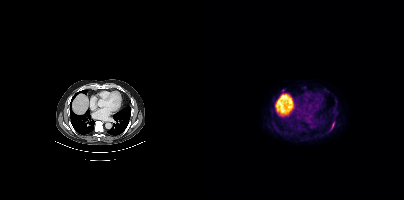
Paired axial CT (left) and PSMA PET (right), [18F]PSMA-1007 tracer. Acquired on Siemens Biograph mCT Flow 20. Slice position z = -1149 mm. PET matrix 200×200, 4.1 mm in-plane voxel size. Coordinates are pixels of the whole 404×200 image, on the PET (right) panel. PSMA-avid tumor lesion bounding box (x0, y0)-(x1, y1): (331, 122)-(334, 129).